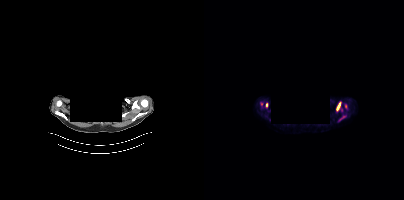
{"modality":"PSMA PET/CT","view":"axial","tracer":"18F","image_size":[404,200],"boxes_on":"pet_panel","coord_format":"x0,y0,x1,y1","redaction":"rectangular block over head set to black","partial":true,"lesion_bboxes":[[336,102,340,110],[340,116,345,119]],"small_foci_centers":[[266,104]]}